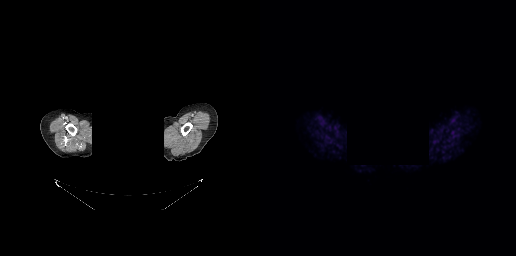
{"image_size":[516,256],"boxes_on":"pet_panel","coord_format":"x0,y0,x1,y1","psma_avid_lesions":false,"modality":"PSMA PET/CT","view":"axial","tracer":"68Ga","deidentification":"rectangular block over head set to black"}